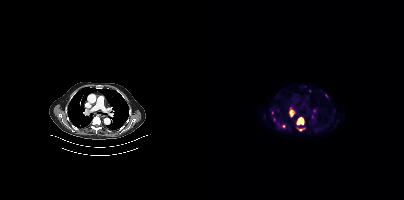
{"modality":"PSMA PET/CT","view":"axial","tracer":"18F","image_size":[404,200],"boxes_on":"pet_panel","coord_format":"x0,y0,x1,y1","partial":true,"lesion_bboxes":[[297,117,303,124],[289,108,293,116],[299,128,304,130]],"small_foci_centers":[[274,119],[283,126],[272,112],[309,90]]}